- Left: CT. Right: PSMA PET, same axial level, [18F]PSMA-1007 tracer
- acquired on Siemens Biograph mCT Flow 20
- slice 242 of 421
- PET matrix 200×200, 4.1 mm in-plane voxel size
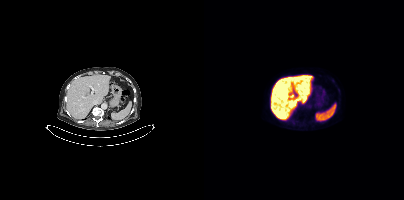
Findings: This slice has no annotated PSMA-avid lesion.